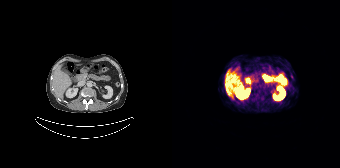
No PSMA-avid tumor lesions on this slice.